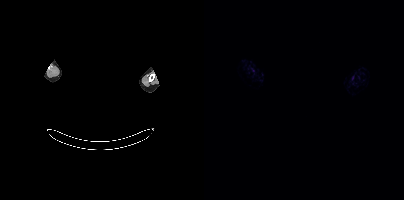
The head region is masked for de-identification.
No PSMA-avid tumor lesions on this slice.